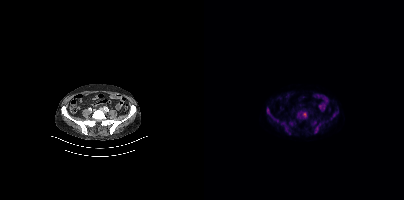
Left: CT. Right: PSMA PET, same axial level, [18F]PSMA-1007 tracer. Acquired on Siemens Biograph mCT Flow 20. PET matrix 200×200, 4.1 mm in-plane voxel size. Coordinates are pixels of the whole 404×200 image, on the PET (right) panel. (showing 7 of 8 foci) PSMA-avid tumor lesion bounding boxes (x0, y0)-(x1, y1): (297, 111)-(307, 118) | (281, 122)-(290, 134) | (267, 107)-(278, 122) | (314, 123)-(321, 133) | (331, 112)-(338, 119) | (289, 121)-(293, 125) | (313, 121)-(316, 125).